modality: PSMA PET/CT | tracer: 18F-PSMA | view: axial | PET matrix: 200×200
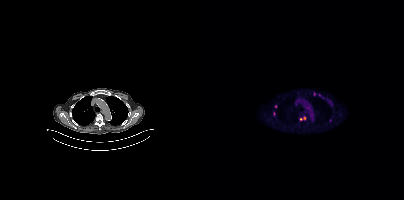
Coordinates are pixels of the whole 404×200 image, on the PET (right) panel. (showing 5 of 7 foci) PSMA-avid tumor lesion bounding box (x0, y0)-(x1, y1): (299, 116)-(305, 120). Small PSMA-avid foci (2 to 4 PET voxels across) near (center x, center y): (314, 93) / (330, 120) / (275, 106) / (319, 94).